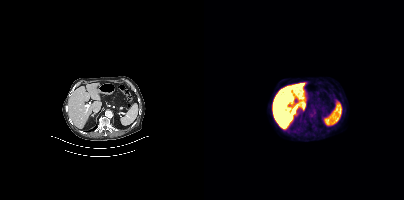
{"modality":"PSMA PET/CT","view":"axial","tracer":"18F-PSMA","image_size":[404,200],"boxes_on":"pet_panel","coord_format":"x0,y0,x1,y1","psma_avid_lesions":false}